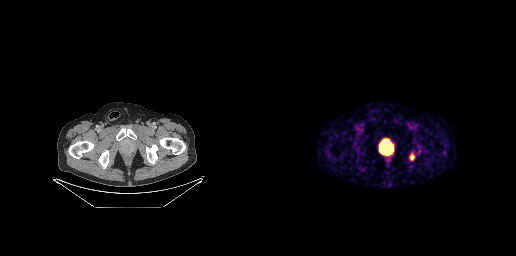
Left: CT. Right: PSMA PET, same axial level, 68Ga tracer. Acquired on GE Discovery 690. PET matrix 256×256, 2.7 mm in-plane voxel size. Coordinates are pixels of the whole 516×256 image, on the PET (right) panel. PSMA-avid tumor lesion bounding boxes (x1, y1, x2, y2): x1=379 y1=138 x2=393 y2=155 / x1=410 y1=154 x2=414 y2=160.